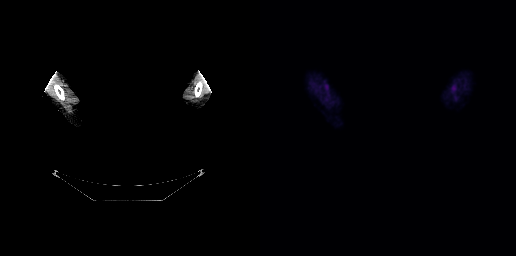
No PSMA-avid tumor lesions on this slice. Left: CT. Right: PSMA PET, same axial level, 18F tracer. Acquired on GE Discovery 690. Slice 282 of 299. An anonymization step blacked out a rectangle over the head in this scan.